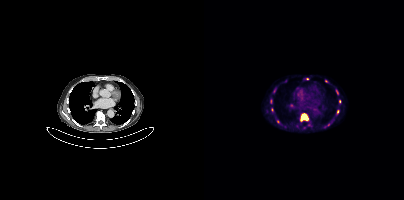
Findings: Coordinates are pixels of the whole 404×200 image, on the PET (right) panel. (showing 4 of 7 foci) PSMA-avid tumor lesion bounding box (x0,y0,x1,y1): [300,113,308,121]. Small PSMA-avid foci (2 to 4 PET voxels across) near (center x, center y): (338, 111) (307, 78) (339, 101).
Technique: Paired axial CT (left) and PSMA PET (right), 18F tracer. PET matrix 200×200, 4.1 mm in-plane voxel size.